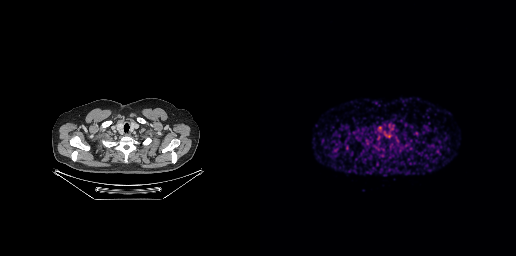
Findings: No PSMA-avid tumor lesions on this slice.
Technique: Paired axial CT (left) and PSMA PET (right), [68Ga]Ga-PSMA-11 tracer. acquired on GE Discovery 690.